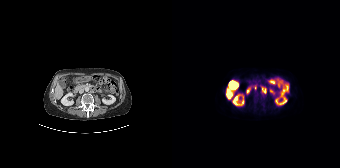
Coordinates are pixels of the whole 340×168 image, on the PET (right) panel. PSMA-avid tumor lesion bounding box (x1, y1, x2, y2): x1=262 y1=88 x2=265 y2=93.